modality: PSMA PET/CT | tracer: [18F]PSMA-1007 | view: axial | PET matrix: 200×200
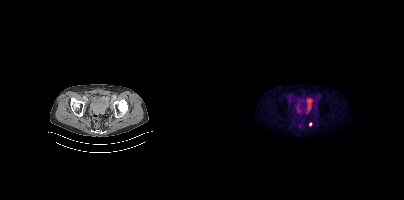
Coordinates are pixels of the whole 404×200 image, on the PET (right) panel. Small PSMA-avid focus (2 to 4 PET voxels across) near (center x, center y): (310, 123).